Paired axial CT (left) and PSMA PET (right), 18F-PSMA tracer. Slice 28 of 421.
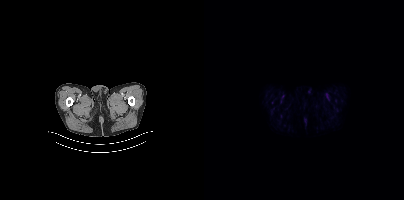
Negative for PSMA-avid disease on this slice.